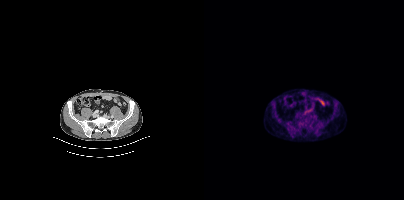
Negative for PSMA-avid disease on this slice.